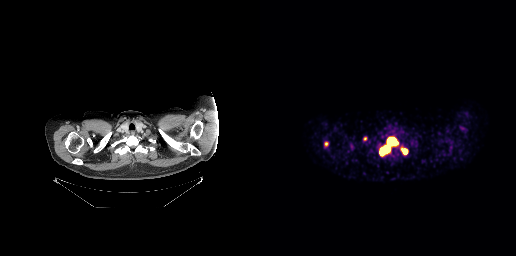
modality: PSMA PET/CT | tracer: 68Ga | view: axial
Coordinates are pixels of the whole 516×256 image, on the PET (right) panel. PSMA-avid tumor lesion bounding boxes (x0, y0)-(x1, y1): (379, 137)-(398, 155) / (401, 148)-(407, 154) / (324, 142)-(328, 146). Small PSMA-avid foci (2 to 4 PET voxels across) near (center x, center y): (364, 138) / (351, 146).